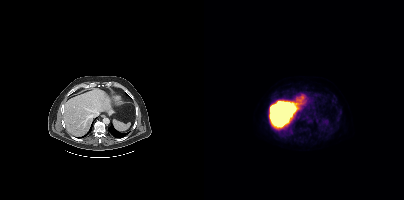
Left: CT. Right: PSMA PET, same axial level, 18F tracer. Acquired on Siemens Biograph mCT Flow 20. PET matrix 200×200, 4.1 mm in-plane voxel size. Negative for PSMA-avid disease on this slice.